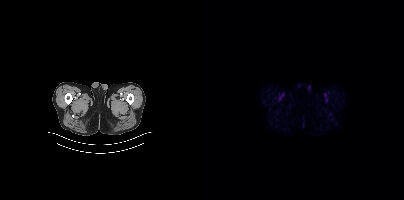
{"image_size":[404,200],"boxes_on":"pet_panel","coord_format":"x0,y0,x1,y1","psma_avid_lesions":false,"modality":"PSMA PET/CT","view":"axial","tracer":"18F-PSMA"}